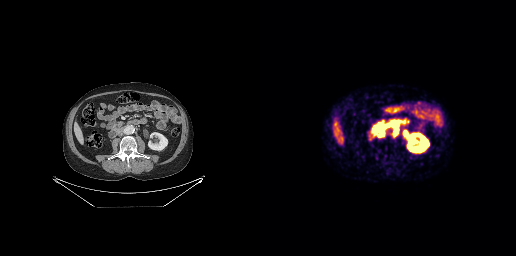
{"modality":"PSMA PET/CT","view":"axial","tracer":"68Ga","image_size":[516,256],"boxes_on":"pet_panel","coord_format":"x0,y0,x1,y1","lesion_bboxes":[[393,125,398,134],[377,133,383,137]]}